modality: PSMA PET/CT | tracer: 18F-PSMA | view: axial | PET matrix: 200×200
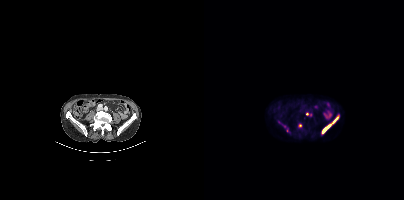
Coordinates are pixels of the whole 404×200 image, on the PET (right) panel. (showing 3 of 5 foci) PSMA-avid tumor lesion bounding box (x1, y1, x2, y2): x1=322 y1=116 x2=338 y2=133. Small PSMA-avid foci (2 to 4 PET voxels across) near (center x, center y): (300, 125); (310, 114).